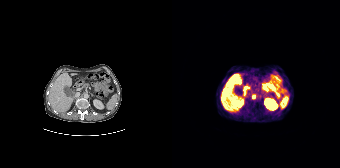
Two-panel axial: CT | PSMA PET, [68Ga]Ga-PSMA-11 tracer. Acquired on Siemens Biograph 64-4R TruePoint. Coordinates are pixels of the whole 340×168 image, on the PET (right) panel. Small PSMA-avid focus (2 to 4 PET voxels across) near (center x, center y): (253, 97).